Paired axial CT (left) and PSMA PET (right), [18F]PSMA-1007 tracer. Acquired on Siemens Biograph mCT Flow 20. Slice 86 of 435. PET matrix 200×200, 4.1 mm in-plane voxel size.
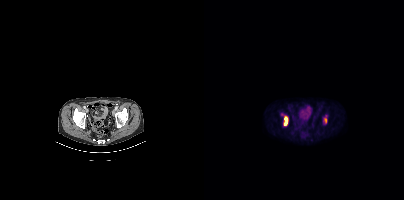
Coordinates are pixels of the whole 404×200 image, on the PET (right) panel. PSMA-avid tumor lesion bounding boxes:
| # | x0 | y0 | x1 | y1 |
|---|---|---|---|---|
| 1 | 284 | 117 | 287 | 124 |
Small PSMA-avid focus (2 to 4 PET voxels across) near (center x, center y): (325, 119).